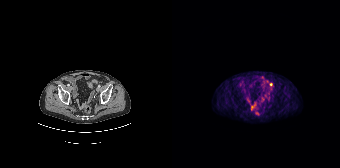
{"modality":"PSMA PET/CT","view":"axial","tracer":"[68Ga]Ga-PSMA-11","image_size":[340,168],"boxes_on":"pet_panel","coord_format":"x0,y0,x1,y1","lesion_bboxes":[],"small_foci_centers":[[271,84]]}